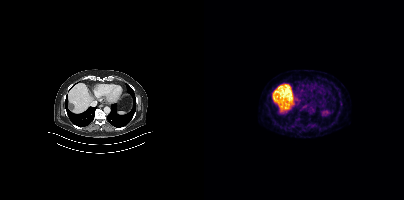
Only PSMA-avid lesion pieces thinner than 2 PET voxels on this slice (not listed).